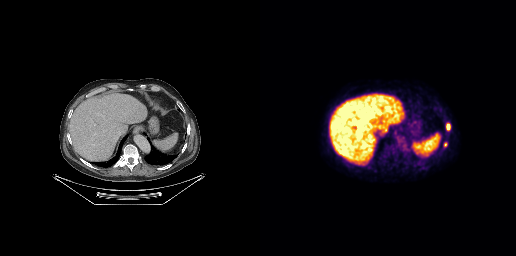
modality: PSMA PET/CT | tracer: [18F]PSMA-1007 | view: axial
Coordinates are pixels of the whole 516×256 image, on the PET (right) panel. PSMA-avid tumor lesion bounding box (x0,y0,x1,y1): [446,123,450,130]. Small PSMA-avid focus (2 to 4 PET voxels across) near (center x, center y): (445, 144).